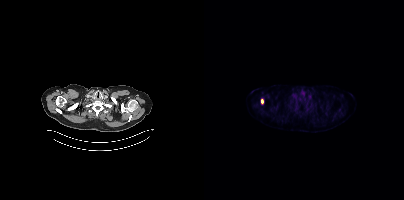
Technique: Two-panel axial: CT | PSMA PET, [18F]PSMA-1007 tracer.
Findings: Coordinates are pixels of the whole 404×200 image, on the PET (right) panel. PSMA-avid tumor lesion bounding box (x1, y1, x2, y2): x1=261 y1=98 x2=263 y2=104.